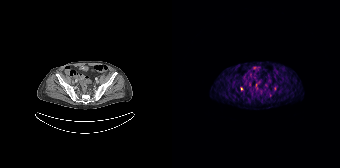
Left: CT. Right: PSMA PET, same axial level, [68Ga]Ga-PSMA-11 tracer. Acquired on Siemens Biograph 64-4R TruePoint. Slice 60 of 195. Coordinates are pixels of the whole 340×168 image, on the PET (right) panel. (showing 1 of 2 foci) Small PSMA-avid focus (2 to 4 PET voxels across) near (center x, center y): (241, 88).